Technique: Paired axial CT (left) and PSMA PET (right), [68Ga]Ga-PSMA-11 tracer. PET matrix 168×168, 4.1 mm in-plane voxel size.
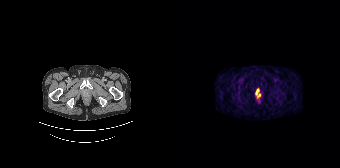
Findings: Coordinates are pixels of the whole 340×168 image, on the PET (right) panel. PSMA-avid tumor lesion bounding box (x0, y0)-(x1, y1): (255, 89)-(260, 97).